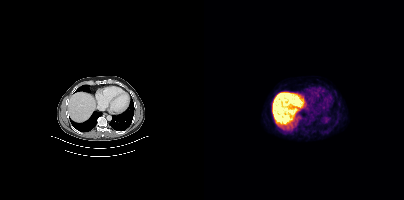
modality: PSMA PET/CT | tracer: 18F-PSMA | view: axial
Negative for PSMA-avid disease on this slice.